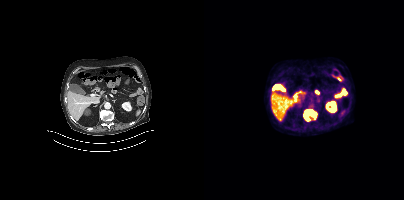
Coordinates are pixels of the whole 404×200 image, on the PET (right) panel. PSMA-avid tumor lesion bounding box (x0, y0)-(x1, y1): (303, 109)-(316, 121).